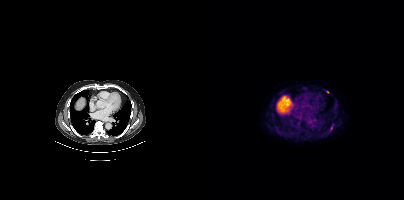
{"modality":"PSMA PET/CT","view":"axial","tracer":"18F-PSMA","image_size":[404,200],"boxes_on":"pet_panel","coord_format":"x0,y0,x1,y1","lesion_bboxes":[[330,124,333,130]],"small_foci_centers":[[327,92]]}